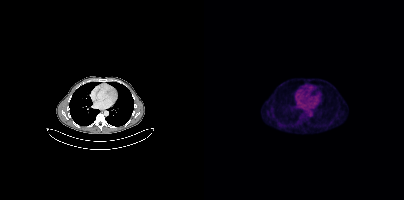
No tumor lesions annotated on this slice.